Technique: Paired axial CT (left) and PSMA PET (right), 18F tracer. slice 277 of 413. PET matrix 200×200, 4.1 mm in-plane voxel size.
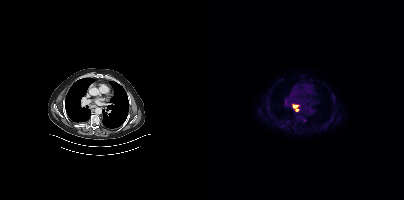
Findings: Coordinates are pixels of the whole 404×200 image, on the PET (right) panel. (showing 1 of 2 foci) PSMA-avid tumor lesion bounding box (x0,y0,x1,y1): [292,104,299,111].